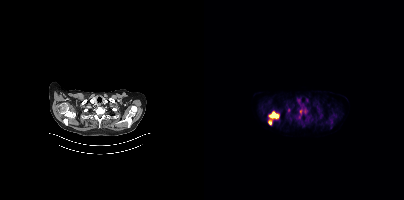
modality: PSMA PET/CT | tracer: 18F | view: axial
Coordinates are pixels of the whole 404×200 image, on the PET (right) panel. PSMA-avid tumor lesion bounding boxes (x1, y1, x2, y2): x1=269 y1=112 x2=278 y2=118; x1=287 y1=108 x2=290 y2=112. Small PSMA-avid foci (2 to 4 PET voxels across) near (center x, center y): (270, 122); (305, 110); (300, 111).